Paired axial CT (left) and PSMA PET (right), 18F-PSMA tracer. Acquired on Siemens Biograph mCT Flow 20. PET matrix 200×200, 4.1 mm in-plane voxel size.
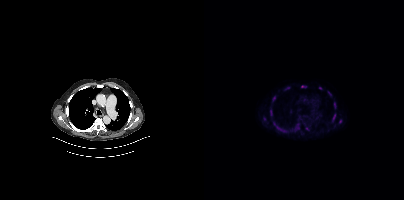
Coordinates are pixels of the whole 404×200 image, on the PET (right) panel. PSMA-avid tumor lesion bounding boxes (partial; 2 more foci not listed):
| # | x0 | y0 | x1 | y1 |
|---|---|---|---|---|
| 1 | 273 | 122 | 283 | 129 |
| 2 | 332 | 113 | 336 | 121 |
| 3 | 270 | 110 | 272 | 115 |
| 4 | 273 | 96 | 275 | 101 |
| 5 | 301 | 85 | 306 | 87 |
| 6 | 334 | 102 | 335 | 108 |
| 7 | 328 | 91 | 331 | 95 |
Small PSMA-avid foci (2 to 4 PET voxels across) near (center x, center y): (320, 88); (340, 121); (264, 119); (298, 125); (307, 128).